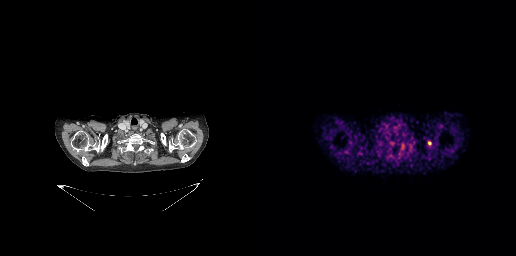
Coordinates are pixels of the whole 516×256 image, on the PET (right) panel. Small PSMA-avid focus (2 to 4 PET voxels across) near (center x, center y): (429, 142).